Left: CT. Right: PSMA PET, same axial level, 18F tracer. PET matrix 200×200, 4.1 mm in-plane voxel size.
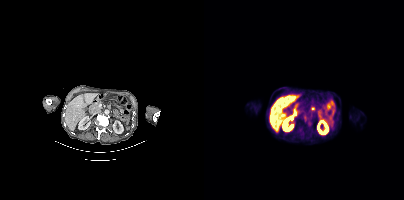
Coordinates are pixels of the whole 404×200 image, on the PET (right) panel. PSMA-avid tumor lesion bounding box (x1, y1, x2, y2): x1=303 y1=116 x2=307 y2=121.